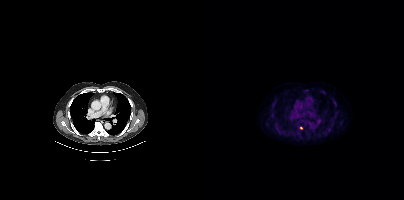
Technique: Left: CT. Right: PSMA PET, same axial level, 18F tracer. slice 294 of 417. PET matrix 200×200, 4.1 mm in-plane voxel size.
Findings: Coordinates are pixels of the whole 404×200 image, on the PET (right) panel. Small PSMA-avid focus (2 to 4 PET voxels across) near (center x, center y): (301, 128).